modality: PSMA PET/CT | tracer: 18F | view: axial | PET matrix: 256×256
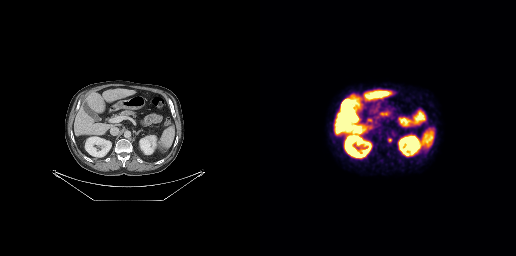
Coordinates are pixels of the whole 516×256 image, on the PET (right) panel. Small PSMA-avid focus (2 to 4 PET voxels across) near (center x, center y): (389, 139).